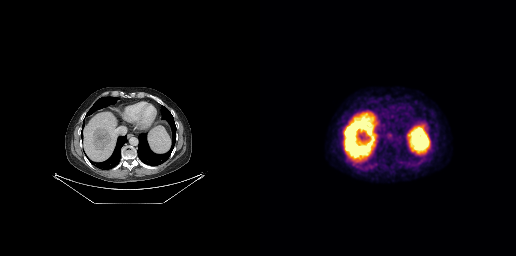
Negative for PSMA-avid disease on this slice.